Paired axial CT (left) and PSMA PET (right), [18F]PSMA-1007 tracer.
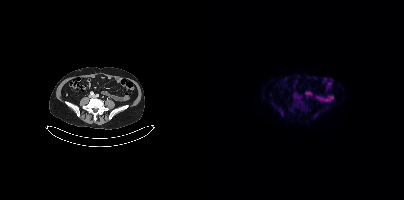
This slice has no annotated PSMA-avid lesion.